Two-panel axial: CT | PSMA PET, [18F]PSMA-1007 tracer. Acquired on Siemens Biograph mCT Flow 20. Slice 267 of 415.
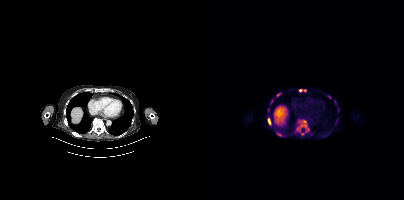
Coordinates are pixels of the whole 404×200 image, on the PET (right) panel. PSMA-avid tumor lesion bounding boxes (partial; 3 more foci not listed):
| # | x0 | y0 | x1 | y1 |
|---|---|---|---|---|
| 1 | 295 | 120 | 309 | 135 |
| 2 | 276 | 132 | 285 | 136 |
| 3 | 268 | 118 | 270 | 124 |
| 4 | 277 | 93 | 281 | 96 |
| 5 | 268 | 108 | 269 | 112 |
Small PSMA-avid foci (2 to 4 PET voxels across) near (center x, center y): (329, 96); (300, 90); (272, 101); (335, 101); (305, 90).